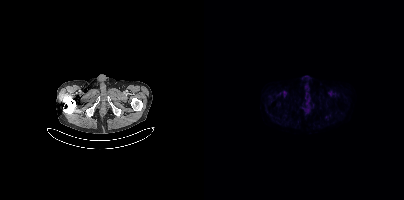
Negative for PSMA-avid disease on this slice.